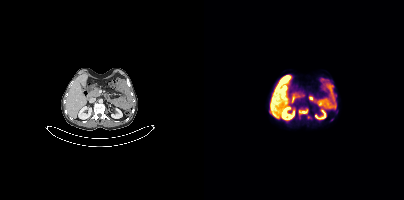
Coordinates are pixels of the whole 404×200 image, on the PET (right) panel. (showing 1 of 2 foci) PSMA-avid tumor lesion bounding box (x1, y1, x2, y2): x1=299 y1=109 x2=307 y2=113.